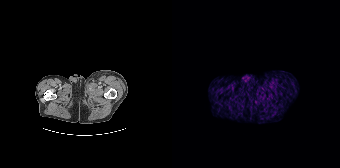
{"modality":"PSMA PET/CT","view":"axial","tracer":"[68Ga]Ga-PSMA-11","image_size":[340,168],"boxes_on":"pet_panel","coord_format":"x0,y0,x1,y1","psma_avid_lesions":false}